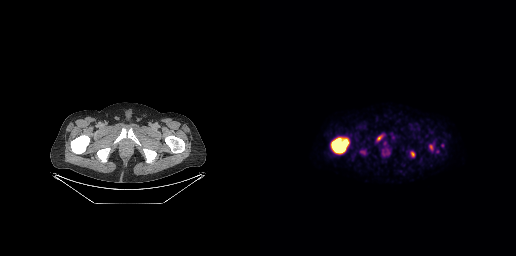
- Two-panel axial: CT | PSMA PET, 18F tracer
- acquired on GE Discovery 690
Findings: Coordinates are pixels of the whole 516×256 image, on the PET (right) panel. PSMA-avid tumor lesion bounding boxes (x0,y0,x1,y1): [331,137,349,153], [377,135,382,140], [411,151,414,156], [430,145,432,149].